- Two-panel axial: CT | PSMA PET, [18F]PSMA-1007 tracer
- PET matrix 200×200, 4.1 mm in-plane voxel size
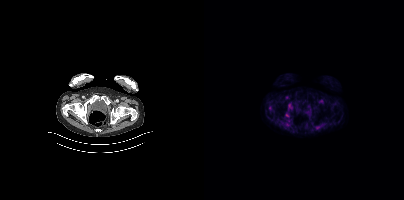
Findings: Coordinates are pixels of the whole 404×200 image, on the PET (right) panel. Small PSMA-avid focus (2 to 4 PET voxels across) near (center x, center y): (287, 115).